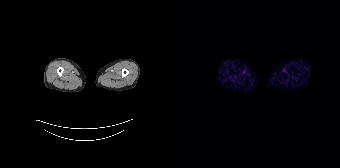
modality: PSMA PET/CT | tracer: 68Ga-PSMA | view: axial
Negative for PSMA-avid disease on this slice.